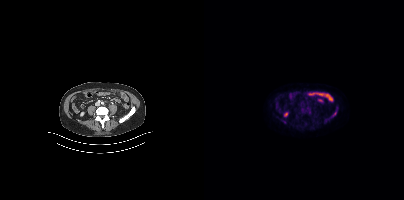
Two-panel axial: CT | PSMA PET, [18F]PSMA-1007 tracer. Slice 146 of 413. Coordinates are pixels of the whole 404×200 image, on the PET (right) panel. PSMA-avid tumor lesion bounding box (x1, y1, x2, y2): x1=332 y1=111 x2=336 y2=116.